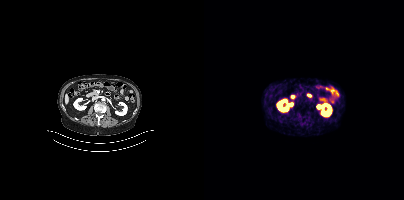
Technique: Left: CT. Right: PSMA PET, same axial level, 68Ga tracer.
Findings: Negative for PSMA-avid disease on this slice.